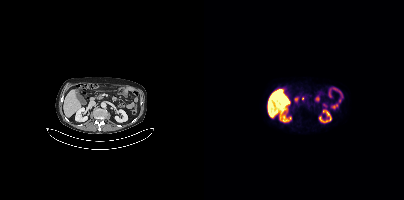
{"image_size":[404,200],"boxes_on":"pet_panel","coord_format":"x0,y0,x1,y1","psma_avid_lesions":false,"modality":"PSMA PET/CT","view":"axial","tracer":"[18F]PSMA-1007"}